Paired axial CT (left) and PSMA PET (right), [18F]PSMA-1007 tracer. PET matrix 200×200, 4.1 mm in-plane voxel size.
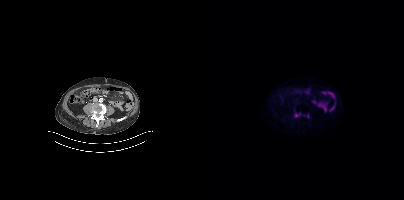
Coordinates are pixels of the whole 404×200 image, on the PET (right) panel. PSMA-avid tumor lesion bounding boxes:
| # | x0 | y0 | x1 | y1 |
|---|---|---|---|---|
| 1 | 295 | 113 | 300 | 116 |
Small PSMA-avid focus (2 to 4 PET voxels across) near (center x, center y): (307, 116).